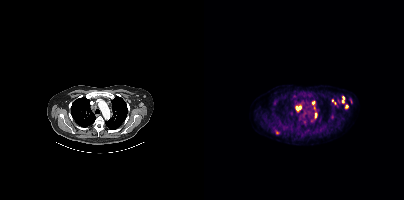
Coordinates are pixels of the whole 404×200 image, on the PET (right) panel. (showing 13 of 15 foci) PSMA-avid tumor lesion bounding boxes (x1, y1, x2, y2): x1=332 y1=99 x2=338 y2=107 | x1=296 y1=106 x2=300 y2=110 | x1=315 y1=113 x2=317 y2=118. Small PSMA-avid foci (2 to 4 PET voxels across) near (center x, center y): (313, 102) | (346, 106) | (343, 101) | (277, 132) | (275, 102) | (304, 113) | (294, 95) | (343, 97) | (304, 121) | (332, 116).